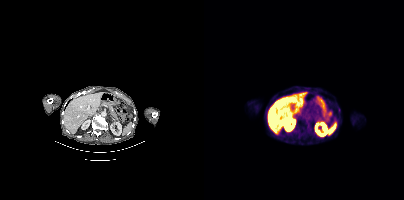
- Left: CT. Right: PSMA PET, same axial level, 18F tracer
- slice 197 of 403
Findings: Coordinates are pixels of the whole 404×200 image, on the PET (right) panel. Small PSMA-avid focus (2 to 4 PET voxels across) near (center x, center y): (339, 109).